Technique: Left: CT. Right: PSMA PET, same axial level, [18F]PSMA-1007 tracer.
Note: Any black rectangle over the head is a privacy mask, not anatomy.
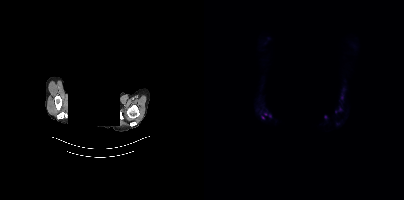
Findings: Coordinates are pixels of the whole 404×200 image, on the PET (right) panel. Small PSMA-avid foci (2 to 4 PET voxels across) near (center x, center y): (265, 114) | (262, 117) | (270, 116) | (325, 116).